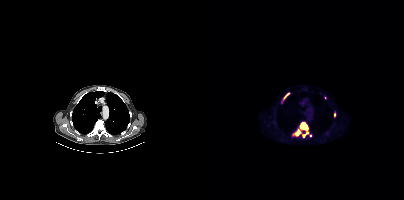
Paired axial CT (left) and PSMA PET (right), 18F-PSMA tracer. Slice 319 of 435. Coordinates are pixels of the whole 404×200 image, on the PET (right) panel. (showing 7 of 8 foci) PSMA-avid tumor lesion bounding boxes (x1, y1, x2, y2): x1=300 y1=122 x2=308 y2=137; x1=282 y1=93 x2=289 y2=101. Small PSMA-avid foci (2 to 4 PET voxels across) near (center x, center y): (297, 134); (334, 114); (298, 131); (310, 135); (325, 97).